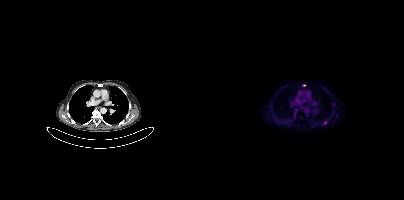
{"modality":"PSMA PET/CT","view":"axial","tracer":"[18F]PSMA-1007","image_size":[404,200],"boxes_on":"pet_panel","coord_format":"x0,y0,x1,y1","lesion_bboxes":[[323,121,327,124]],"small_foci_centers":[[304,85]]}